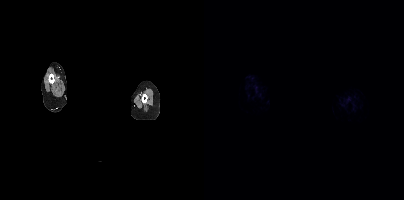
{"modality":"PSMA PET/CT","view":"axial","tracer":"[68Ga]Ga-PSMA-11","image_size":[404,200],"boxes_on":"pet_panel","coord_format":"x0,y0,x1,y1","redaction":"rectangular block over head set to black","psma_avid_lesions":false}